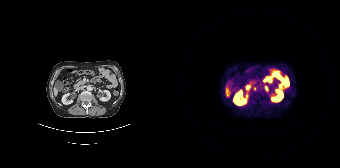
{"image_size":[340,168],"boxes_on":"pet_panel","coord_format":"x0,y0,x1,y1","lesion_bboxes":[[265,86,267,90]],"small_foci_centers":[[254,88]],"modality":"PSMA PET/CT","view":"axial","tracer":"68Ga-PSMA"}